Two-panel axial: CT | PSMA PET, 18F-PSMA tracer.
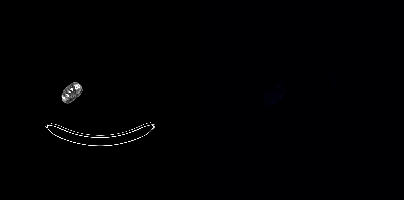
This slice has no annotated PSMA-avid lesion.